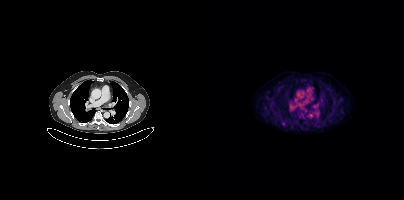
Findings: Coordinates are pixels of the whole 404×200 image, on the PET (right) panel. Small PSMA-avid focus (2 to 4 PET voxels across) near (center x, center y): (283, 123).
Technique: Left: CT. Right: PSMA PET, same axial level, [18F]PSMA-1007 tracer. slice 293 of 417.